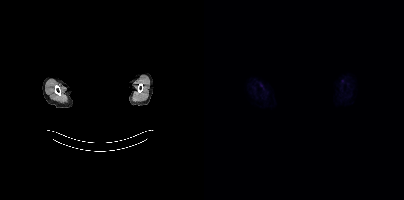
No PSMA-avid tumor lesions on this slice.
Facial anatomy redacted by setting a rectangular region of the head to black.